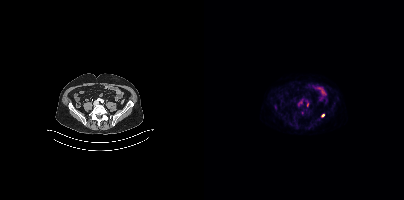
Left: CT. Right: PSMA PET, same axial level, 18F-PSMA tracer. Acquired on Siemens Biograph mCT Flow 20. Slice position z = -1558 mm. PET matrix 200×200, 4.1 mm in-plane voxel size. Coordinates are pixels of the whole 404×200 image, on the PET (right) panel. PSMA-avid tumor lesion bounding box (x0, y0)-(x1, y1): (307, 102)-(308, 106). Small PSMA-avid foci (2 to 4 PET voxels across) near (center x, center y): (275, 107); (323, 115).